Paired axial CT (left) and PSMA PET (right), 18F tracer. Acquired on Siemens Biograph mCT Flow 20. PET matrix 200×200, 4.1 mm in-plane voxel size.
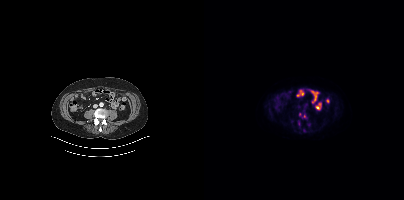
Coordinates are pixels of the whole 404×200 image, on the PET (right) panel. PSMA-avid tumor lesion bounding boxes (partial; 1 more focus not listed):
| # | x0 | y0 | x1 | y1 |
|---|---|---|---|---|
| 1 | 298 | 121 | 300 | 126 |
Small PSMA-avid foci (2 to 4 PET voxels across) near (center x, center y): (299, 114); (309, 124); (304, 116).